Two-panel axial: CT | PSMA PET, 18F-PSMA tracer. Acquired on Siemens Biograph mCT Flow 20. Slice position z = -114 mm.
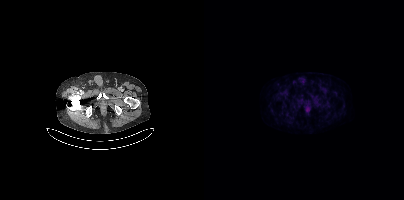
No PSMA-avid tumor lesions on this slice.